Technique: Paired axial CT (left) and PSMA PET (right), 18F tracer. acquired on GE Discovery 690.
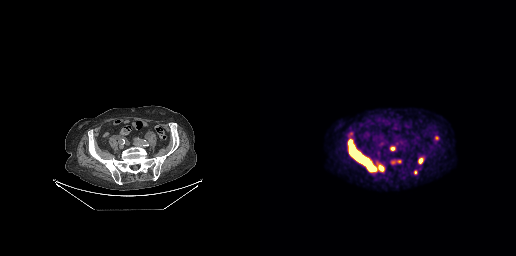
Findings: Coordinates are pixels of the whole 516×256 image, on the PET (right) panel. PSMA-avid tumor lesion bounding boxes (x1, y1, x2, y2): x1=348 y1=139 x2=384 y2=172 / x1=419 y1=158 x2=422 y2=163 / x1=390 y1=147 x2=395 y2=150. Small PSMA-avid foci (2 to 4 PET voxels across) near (center x, center y): (398, 161) / (393, 162) / (437, 138) / (415, 172).